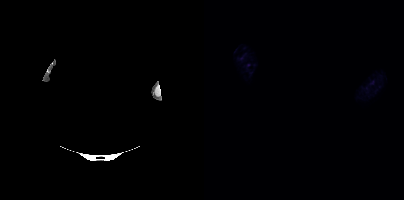
A rectangle over the head was blacked out to remove identifiable facial features.
Negative for PSMA-avid disease on this slice.